Left: CT. Right: PSMA PET, same axial level, 18F tracer. Acquired on Siemens Biograph mCT Flow 20.
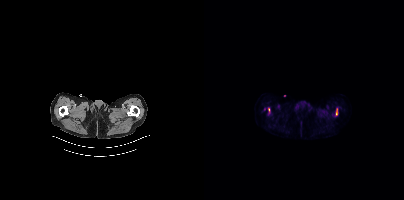
Coordinates are pixels of the whole 404×200 image, on the PET (right) panel. PSMA-avid tumor lesion bounding boxes:
| # | x0 | y0 | x1 | y1 |
|---|---|---|---|---|
| 1 | 336 | 108 | 337 | 115 |
Small PSMA-avid focus (2 to 4 PET voxels across) near (center x, center y): (268, 109).